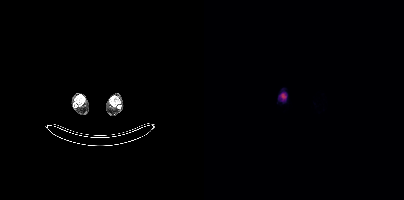
modality: PSMA PET/CT | tracer: 18F | view: axial | PET matrix: 200×200
Coordinates are pixels of the whole 404×200 image, on the PET (right) panel. PSMA-avid tumor lesion bounding box (x1, y1, x2, y2): x1=281 y1=93 x2=285 y2=98.